modality: PSMA PET/CT | tracer: 18F-PSMA | view: axial | PET matrix: 200×200
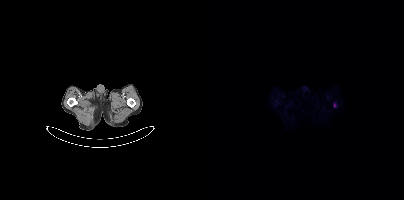
Coordinates are pixels of the whole 404×200 image, on the PET (right) panel. Small PSMA-avid focus (2 to 4 PET voxels across) near (center x, center y): (334, 105).